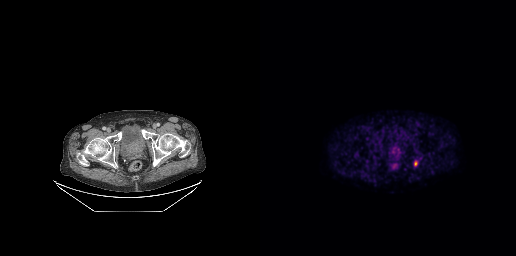
Findings: Coordinates are pixels of the whole 516×256 image, on the PET (right) panel. PSMA-avid tumor lesion bounding box (x1, y1, x2, y2): x1=414 y1=161 x2=417 y2=165.
- Two-panel axial: CT | PSMA PET, 18F-PSMA tracer
- acquired on GE Discovery 690
- slice position z = -722 mm